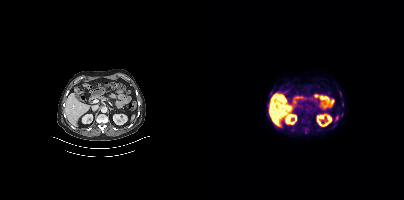
{"image_size":[404,200],"boxes_on":"pet_panel","coord_format":"x0,y0,x1,y1","lesion_bboxes":[[304,128,309,133]],"small_foci_centers":[[271,92],[335,125],[340,93],[342,113]],"modality":"PSMA PET/CT","view":"axial","tracer":"18F-PSMA"}